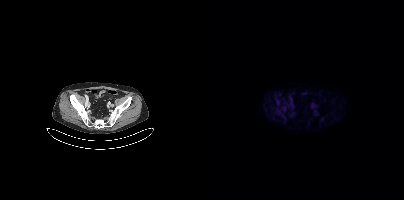
Findings: No PSMA-avid tumor lesions on this slice.
Technique: Two-panel axial: CT | PSMA PET, 18F-PSMA tracer.